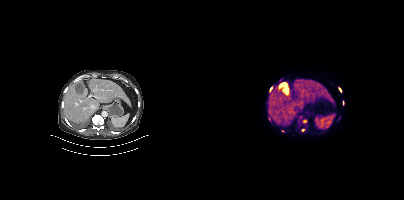
{"image_size":[404,200],"boxes_on":"pet_panel","coord_format":"x0,y0,x1,y1","partial":true,"lesion_bboxes":[[338,87,341,92],[270,87,272,91]],"small_foci_centers":[[303,130],[304,121],[282,130]],"modality":"PSMA PET/CT","view":"axial","tracer":"[18F]PSMA-1007"}